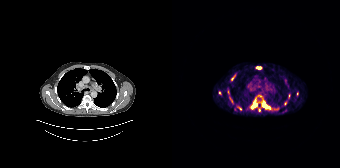
{"image_size":[340,168],"boxes_on":"pet_panel","coord_format":"x0,y0,x1,y1","partial":true,"lesion_bboxes":[[250,99,257,109],[261,100,270,108],[256,66,261,69]],"small_foci_centers":[[239,108],[232,78],[228,91],[285,103],[297,93],[231,101],[277,108],[259,110]],"modality":"PSMA PET/CT","view":"axial","tracer":"68Ga"}